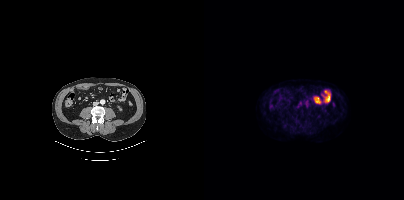
Only PSMA-avid lesion pieces thinner than 2 PET voxels on this slice (not listed).